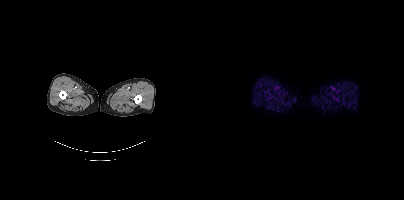
This slice has no annotated PSMA-avid lesion.